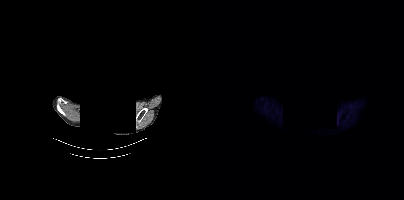
{"modality":"PSMA PET/CT","view":"axial","tracer":"[18F]PSMA-1007","image_size":[404,200],"boxes_on":"pet_panel","coord_format":"x0,y0,x1,y1","de-identification":"face masked with black rectangle","psma_avid_lesions":false}